modality: PSMA PET/CT | tracer: 18F | view: axial
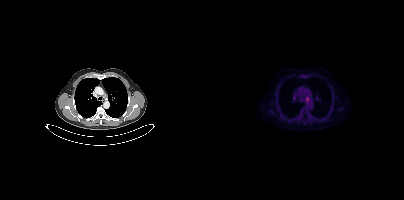
Coordinates are pixels of the whole 404×200 image, on the PET (right) panel. Small PSMA-avid focus (2 to 4 PET voxels across) near (center x, center y): (307, 98).